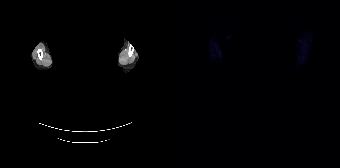
Technique: Paired axial CT (left) and PSMA PET (right), 18F tracer. PET matrix 168×168, 4.1 mm in-plane voxel size.
Note: Any black rectangle over the head is a privacy mask, not anatomy.
Findings: No PSMA-avid tumor lesions on this slice.